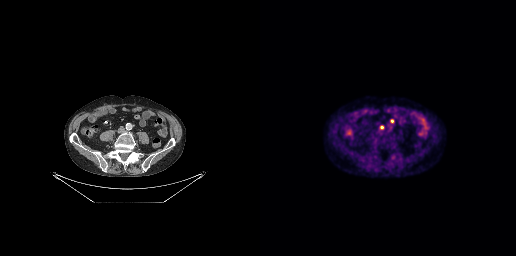
- Paired axial CT (left) and PSMA PET (right), 18F-PSMA tracer
- slice position z = -723 mm
Findings: Coordinates are pixels of the whole 516×256 image, on the PET (right) panel. PSMA-avid tumor lesion bounding box (x1, y1, x2, y2): x1=380 y1=125 x2=383 y2=129. Small PSMA-avid focus (2 to 4 PET voxels across) near (center x, center y): (391, 120).